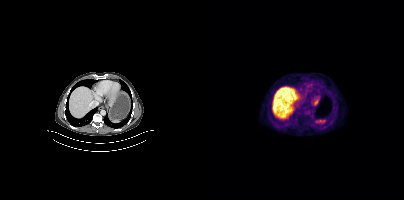
modality: PSMA PET/CT | tracer: 18F | view: axial
No PSMA-avid tumor lesions on this slice.